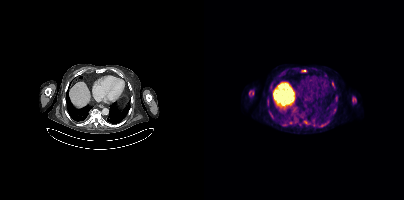
- Left: CT. Right: PSMA PET, same axial level, [18F]PSMA-1007 tracer
Findings: Coordinates are pixels of the whole 404×200 image, on the PET (right) panel. (showing 4 of 5 foci) PSMA-avid tumor lesion bounding boxes (x1, y1, x2, y2): x1=249 y1=91 x2=253 y2=95; x1=352 y1=97 x2=356 y2=102; x1=302 y1=70 x2=306 y2=71. Small PSMA-avid focus (2 to 4 PET voxels across) near (center x, center y): (332, 83).